Two-panel axial: CT | PSMA PET, 68Ga-PSMA tracer. Slice 132 of 195. PET matrix 168×168, 4.1 mm in-plane voxel size.
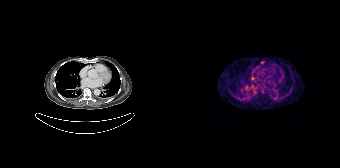
Coordinates are pixels of the whole 340×168 image, on the PET (right) panel. (showing 1 of 2 foci) Small PSMA-avid focus (2 to 4 PET voxels across) near (center x, center y): (252, 78).